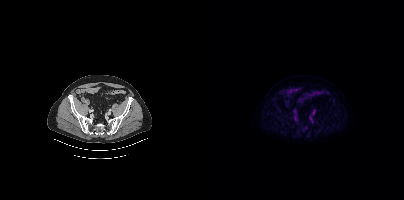
Left: CT. Right: PSMA PET, same axial level, [18F]PSMA-1007 tracer. No tumor lesions annotated on this slice.